modality: PSMA PET/CT | tracer: 18F-PSMA | view: axial | PET matrix: 256×256
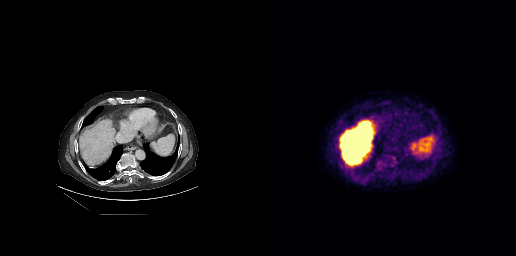
Coordinates are pixels of the whole 516×256 image, on the PET (right) panel. Small PSMA-avid focus (2 to 4 PET voxels across) near (center x, center y): (354, 109).